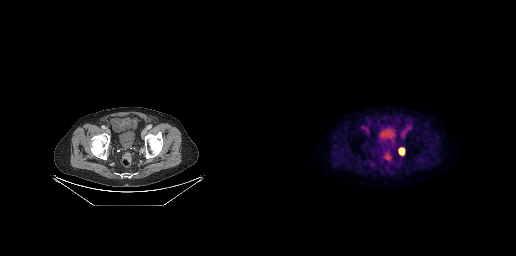
modality: PSMA PET/CT | tracer: 18F-PSMA | view: axial | PET matrix: 256×256
Coordinates are pixels of the whole 516×256 image, on the PET (right) panel. PSMA-avid tumor lesion bounding box (x0,y0,x1,y1): [399,148,404,154].